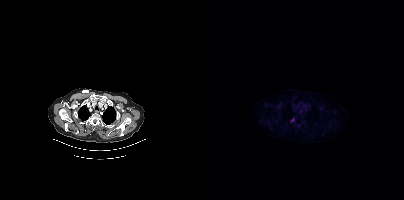
Technique: Two-panel axial: CT | PSMA PET, 18F tracer. slice position z = -454 mm. PET matrix 200×200, 4.1 mm in-plane voxel size.
Findings: Coordinates are pixels of the whole 404×200 image, on the PET (right) panel. (showing 1 of 2 foci) PSMA-avid tumor lesion bounding box (x0, y0)-(x1, y1): (290, 118)-(294, 122).